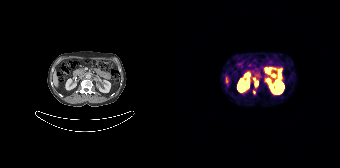
Coordinates are pixels of the whole 340×168 image, on the PET (right) panel. PSMA-avid tumor lesion bounding boxes (x0, y0)-(x1, y1): (255, 81)-(257, 85) / (253, 90)-(255, 94).